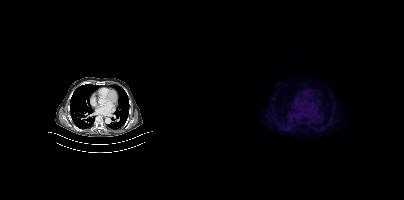
- Left: CT. Right: PSMA PET, same axial level, 18F tracer
- acquired on Siemens Biograph mCT Flow 20
- PET matrix 200×200, 4.1 mm in-plane voxel size
Findings: No PSMA-avid tumor lesions on this slice.